- Paired axial CT (left) and PSMA PET (right), 18F-PSMA tracer
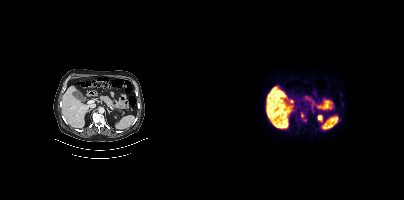
Findings: Coordinates are pixels of the whole 404×200 image, on the PET (right) panel. (showing 2 of 3 foci) PSMA-avid tumor lesion bounding box (x0,y0,x1,y1): [301,113,303,117]. Small PSMA-avid focus (2 to 4 PET voxels across) near (center x, center y): (304, 119).